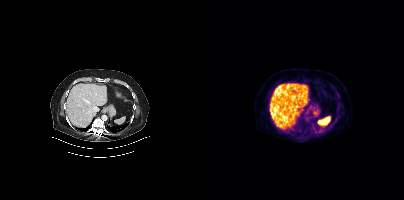
Technique: Paired axial CT (left) and PSMA PET (right), 18F tracer. slice 269 of 438.
Findings: This slice has no annotated PSMA-avid lesion.